Two-panel axial: CT | PSMA PET, 18F-PSMA tracer.
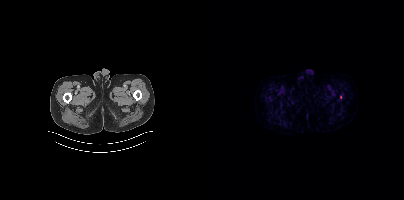
Coordinates are pixels of the whole 404×200 image, on the PET (right) panel. Small PSMA-avid focus (2 to 4 PET voxels across) near (center x, center y): (340, 97).